- Paired axial CT (left) and PSMA PET (right), [18F]PSMA-1007 tracer
- acquired on Siemens Biograph mCT Flow 20
- PET matrix 200×200, 4.1 mm in-plane voxel size
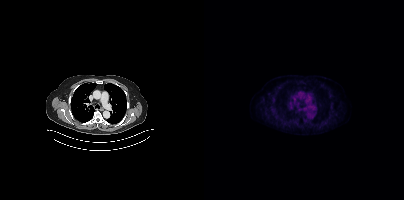
Findings: This slice has no annotated PSMA-avid lesion.